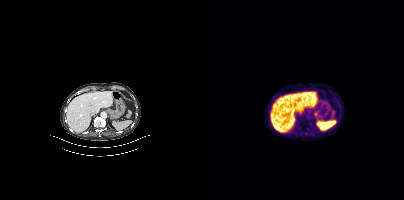
Negative for PSMA-avid disease on this slice. Left: CT. Right: PSMA PET, same axial level, [68Ga]Ga-PSMA-11 tracer. Acquired on Siemens Biograph mCT Flow 20. Slice position z = -736 mm. PET matrix 200×200, 4.1 mm in-plane voxel size.